- Left: CT. Right: PSMA PET, same axial level, 18F tracer
- slice 335 of 403
- PET matrix 200×200, 4.1 mm in-plane voxel size
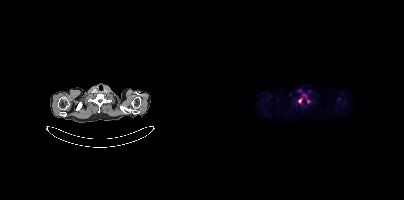
Findings: Coordinates are pixels of the whole 404×200 image, on the PET (right) panel. PSMA-avid tumor lesion bounding box (x1, y1, x2, y2): x1=297 y1=94 x2=310 y2=104.